- Two-panel axial: CT | PSMA PET, 68Ga tracer
- acquired on Siemens Biograph 64-4R TruePoint
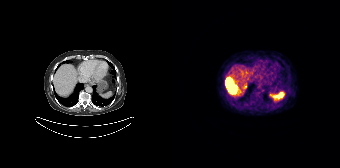
Findings: Coordinates are pixels of the whole 340×168 image, on the PET (right) panel. PSMA-avid tumor lesion bounding box (x0,y0,x1,y1): [225,77,237,94].